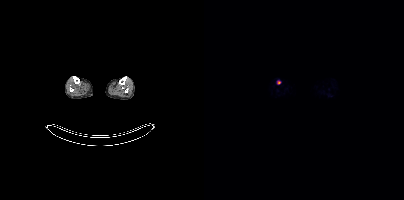
- Two-panel axial: CT | PSMA PET, 18F-PSMA tracer
- acquired on Siemens Biograph mCT Flow 20
- slice position z = -1627 mm
Findings: Coordinates are pixels of the whole 404×200 image, on the PET (right) panel. Small PSMA-avid focus (2 to 4 PET voxels across) near (center x, center y): (278, 82).